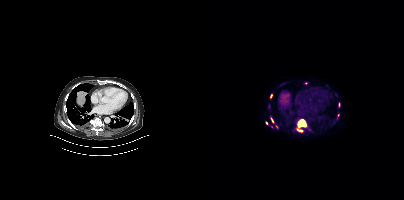
- Left: CT. Right: PSMA PET, same axial level, 18F tracer
- slice position z = -1159 mm
Findings: Coordinates are pixels of the whole 404×200 image, on the PET (right) panel. (showing 7 of 10 foci) PSMA-avid tumor lesion bounding boxes (x0,y0,x1,y1): [296,119,307,132], [271,118,273,122]. Small PSMA-avid foci (2 to 4 PET voxels across) near (center x, center y): (271, 95), (339, 104), (338, 115), (266, 122), (276, 126).